Paired axial CT (left) and PSMA PET (right), [68Ga]Ga-PSMA-11 tracer. Slice 92 of 263. PET matrix 256×256, 2.7 mm in-plane voxel size.
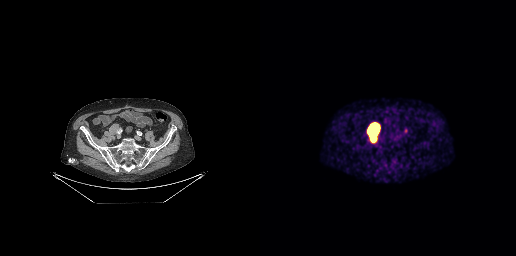
Coordinates are pixels of the whole 516×256 image, on the PET (right) panel. PSMA-avid tumor lesion bounding boxes:
| # | x0 | y0 | x1 | y1 |
|---|---|---|---|---|
| 1 | 369 | 124 | 378 | 139 |